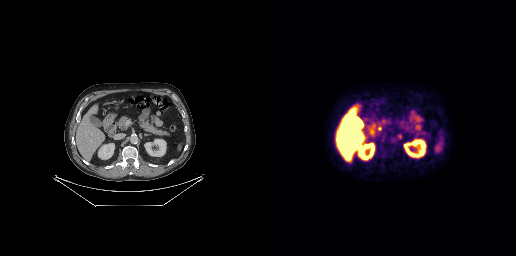
Coordinates are pixels of the whole 516×256 image, on the PET (right) panel. PSMA-avid tumor lesion bounding boxes:
| # | x0 | y0 | x1 | y1 |
|---|---|---|---|---|
| 1 | 396 | 133 | 402 | 139 |
Left: CT. Right: PSMA PET, same axial level, 18F tracer. Acquired on GE Discovery 690. Slice position z = -414 mm. PET matrix 256×256, 2.7 mm in-plane voxel size.